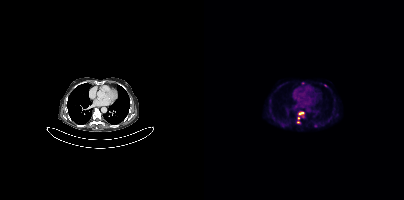
- Paired axial CT (left) and PSMA PET (right), [18F]PSMA-1007 tracer
Findings: Coordinates are pixels of the whole 404×200 image, on the PET (right) panel. (showing 4 of 5 foci) PSMA-avid tumor lesion bounding box (x0, y0)-(x1, y1): (299, 112)-(303, 114). Small PSMA-avid foci (2 to 4 PET voxels across) near (center x, center y): (298, 122); (315, 125); (298, 118).